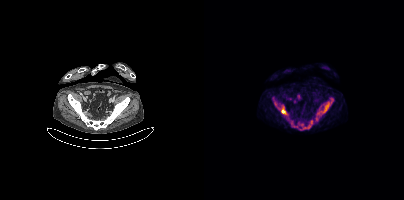
{"image_size":[404,200],"boxes_on":"pet_panel","coord_format":"x0,y0,x1,y1","partial":true,"lesion_bboxes":[[298,120,313,130],[323,102,329,112],[273,97,278,107],[291,121,297,127],[281,109,285,113]],"modality":"PSMA PET/CT","view":"axial","tracer":"18F"}